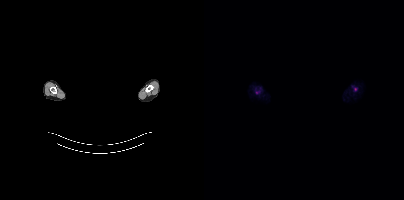
The head region is masked for de-identification.
Coordinates are pixels of the whole 404×200 image, on the PET (right) panel. Small PSMA-avid foci (2 to 4 PET voxels across) near (center x, center y): (355, 89) | (256, 92).